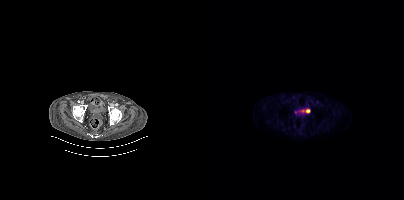
{"modality":"PSMA PET/CT","view":"axial","tracer":"[18F]PSMA-1007","image_size":[404,200],"boxes_on":"pet_panel","coord_format":"x0,y0,x1,y1","psma_avid_lesions":false}